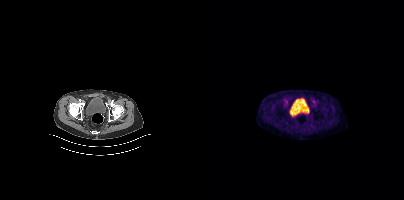
Negative for PSMA-avid disease on this slice.